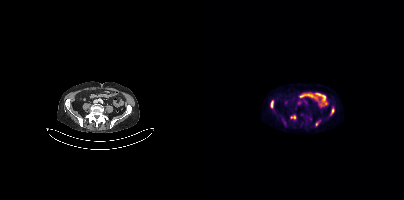
Paired axial CT (left) and PSMA PET (right), 18F tracer. Coordinates are pixels of the whole 404×200 image, on the PET (right) panel. PSMA-avid tumor lesion bounding boxes (x1, y1, x2, y2): x1=290 y1=115 x2=295 y2=119; x1=271 y1=101 x2=273 y2=107; x1=331 y1=108 x2=334 y2=114. Small PSMA-avid focus (2 to 4 PET voxels across) near (center x, center y): (316, 123).